Paired axial CT (left) and PSMA PET (right), 18F tracer. Acquired on Siemens Biograph mCT Flow 20. Slice position z = -959 mm.
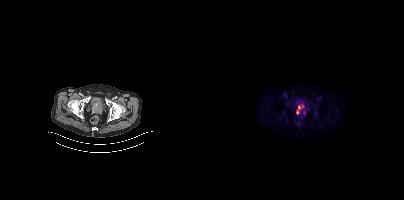
Coordinates are pixels of the whole 404×200 image, on the PET (right) panel. PSMA-avid tumor lesion bounding boxes:
| # | x0 | y0 | x1 | y1 |
|---|---|---|---|---|
| 1 | 296 | 106 | 300 | 113 |
Small PSMA-avid focus (2 to 4 PET voxels across) near (center x, center y): (302, 106).